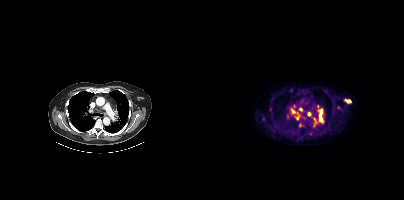
Coordinates are pixels of the whole 404×200 image, on the PET (right) panel. (showing 14 of 19 foci) PSMA-avid tumor lesion bounding boxes (x0, y0)-(x1, y1): (319, 109)-(324, 123) | (295, 112)-(300, 120) | (345, 100)-(350, 103) | (291, 110)-(295, 114) | (287, 114)-(289, 118) | (314, 122)-(316, 127). Small PSMA-avid foci (2 to 4 PET voxels across) near (center x, center y): (309, 113) | (300, 125) | (294, 106) | (270, 108) | (275, 125) | (263, 119) | (314, 119) | (310, 133).
modality: PSMA PET/CT | tracer: 18F-PSMA | view: axial | PET matrix: 200×200